Left: CT. Right: PSMA PET, same axial level, 18F tracer.
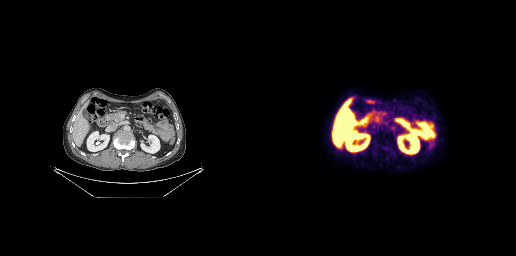
Coordinates are pixels of the whole 516×256 image, on the PET (right) panel. PSMA-avid tumor lesion bounding box (x1, y1, x2, y2): x1=390 y1=125 x2=395 y2=130.